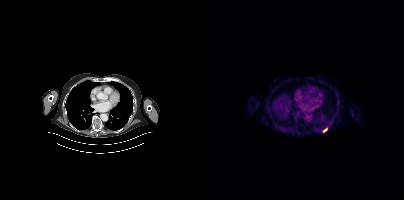
Findings: Coordinates are pixels of the whole 404×200 image, on the PET (right) panel. Small PSMA-avid focus (2 to 4 PET voxels across) near (center x, center y): (324, 130).
- Paired axial CT (left) and PSMA PET (right), 18F tracer
- acquired on Siemens Biograph mCT Flow 20
- slice 272 of 427